modality: PSMA PET/CT | tracer: [18F]PSMA-1007 | view: axial | PET matrix: 256×256
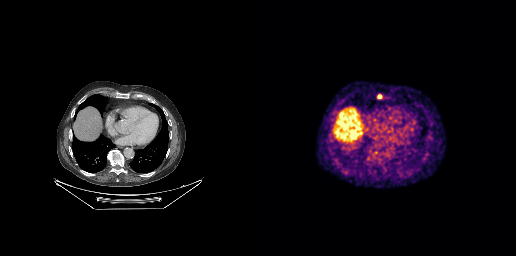
Coordinates are pixels of the whole 516×256 image, on the PET (right) panel. PSMA-avid tumor lesion bounding box (x0,y0,x1,y1): [377,94,381,98].